Paired axial CT (left) and PSMA PET (right), 18F tracer. Acquired on Siemens Biograph mCT Flow 20. Slice 334 of 435.
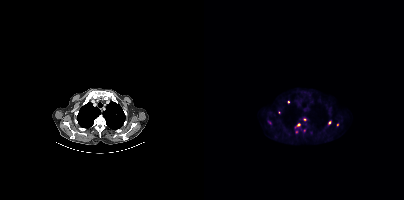
Coordinates are pixels of the whole 404×200 image, on the PET (right) panel. (showing 6 of 9 foci) Small PSMA-avid foci (2 to 4 PET voxels across) near (center x, center y): (298, 124) / (329, 122) / (304, 130) / (304, 119) / (337, 124) / (288, 101).